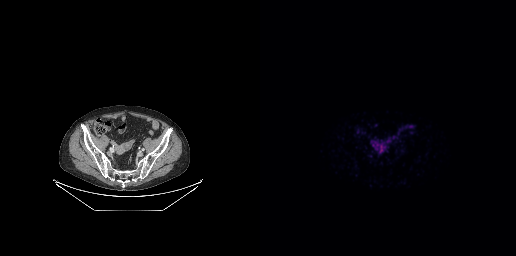
- Left: CT. Right: PSMA PET, same axial level, 68Ga tracer
- acquired on GE Discovery 690
- slice position z = -763 mm
- PET matrix 256×256, 2.7 mm in-plane voxel size
Findings: Negative for PSMA-avid disease on this slice.